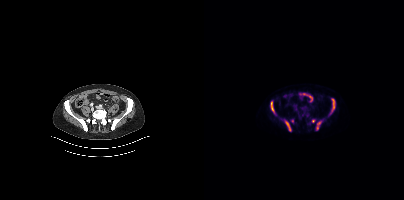
{"modality":"PSMA PET/CT","view":"axial","tracer":"18F-PSMA","image_size":[404,200],"boxes_on":"pet_panel","coord_format":"x0,y0,x1,y1","lesion_bboxes":[[285,120,291,131],[316,120,322,129],[270,101,274,113],[332,99,334,111]],"small_foci_centers":[[313,121],[292,121]]}